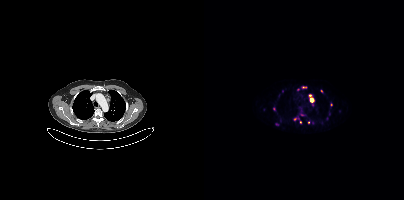
modality: PSMA PET/CT | tracer: 68Ga-PSMA | view: axial | PET matrix: 200×200
Coordinates are pixels of the whole 404×200 image, on the PET (right) panel. (showing 10 of 13 foci) PSMA-avid tumor lesion bounding boxes (x0, y0)-(x1, y1): (310, 98)-(313, 102) / (301, 86)-(306, 88). Small PSMA-avid foci (2 to 4 PET voxels across) near (center x, center y): (301, 114) / (274, 108) / (282, 91) / (321, 91) / (331, 104) / (308, 122) / (310, 95) / (276, 124).